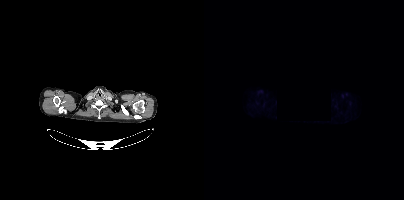
Left: CT. Right: PSMA PET, same axial level, 18F-PSMA tracer. A rectangular privacy mask was applied before release. No PSMA-avid tumor lesions on this slice.